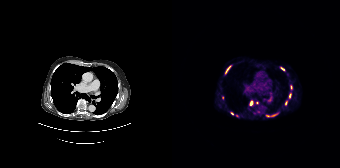
Left: CT. Right: PSMA PET, same axial level, 68Ga-PSMA tracer. Acquired on Siemens Biograph 64-4R TruePoint. Slice position z = -1146 mm. PET matrix 168×168, 4.1 mm in-plane voxel size. Coordinates are pixels of the whole 340×168 image, on the PET (right) panel. (showing 9 of 12 foci) PSMA-avid tumor lesion bounding boxes (x0, y0)-(x1, y1): (250, 101)-(252, 105) / (285, 101)-(287, 105) / (225, 66)-(230, 73). Small PSMA-avid foci (2 to 4 PET voxels across) near (center x, center y): (282, 69) / (257, 102) / (237, 116) / (289, 95) / (232, 113) / (268, 115).